modality: PSMA PET/CT | tracer: 18F | view: axial | PET matrix: 200×200
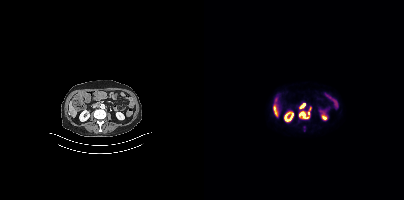
Coordinates are pixels of the whole 404×200 image, on the PET (right) panel. (showing 3 of 4 foci) PSMA-avid tumor lesion bounding boxes (x1, y1, x2, y2): x1=299 y1=111 x2=308 y2=118; x1=300 y1=104 x2=305 y2=108. Small PSMA-avid focus (2 to 4 PET voxels across) near (center x, center y): (308, 113).